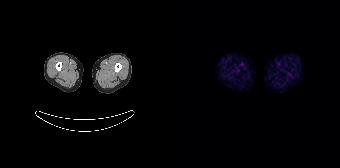
Negative for PSMA-avid disease on this slice.